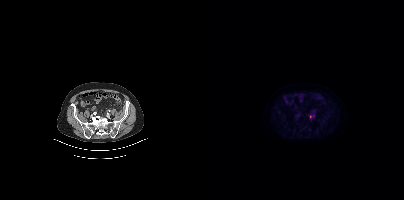
Paired axial CT (left) and PSMA PET (right), 18F tracer. Slice 109 of 383. PET matrix 200×200, 4.1 mm in-plane voxel size. Coordinates are pixels of the whole 404×200 image, on the PET (right) panel. Small PSMA-avid focus (2 to 4 PET voxels across) near (center x, center y): (310, 116).